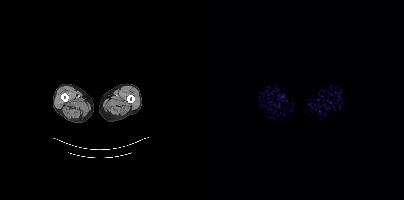
- Left: CT. Right: PSMA PET, same axial level, 18F-PSMA tracer
Findings: No tumor lesions annotated on this slice.